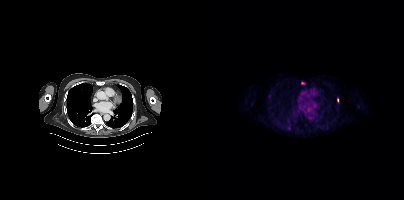
Paired axial CT (left) and PSMA PET (right), [18F]PSMA-1007 tracer. Negative for PSMA-avid disease on this slice.